- Paired axial CT (left) and PSMA PET (right), [18F]PSMA-1007 tracer
- PET matrix 200×200, 4.1 mm in-plane voxel size
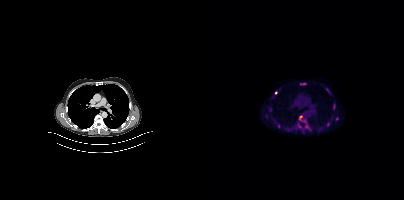
Findings: Coordinates are pixels of the whole 404×200 image, on the PET (right) panel. PSMA-avid tumor lesion bounding boxes (x0,y0,x1,y1): [300,82,306,85], [333,104,335,109], [327,122,329,126]. Small PSMA-avid foci (2 to 4 PET voxels across) near (center x, center y): (275, 92), (336, 118), (270, 109), (300, 116).